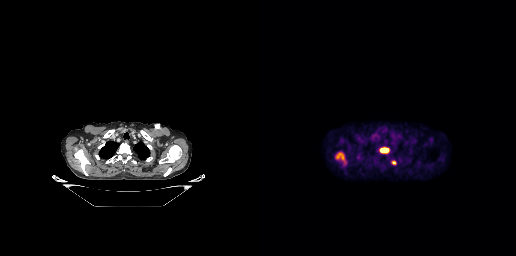
Coordinates are pixels of the whole 516×256 image, on the PET (right) panel. PSMA-avid tumor lesion bounding boxes:
| # | x0 | y0 | x1 | y1 |
|---|---|---|---|---|
| 1 | 335 | 152 | 346 | 164 |
| 2 | 380 | 148 | 388 | 152 |
| 3 | 392 | 161 | 396 | 164 |
Two-panel axial: CT | PSMA PET, 18F-PSMA tracer. PET matrix 256×256, 2.7 mm in-plane voxel size.